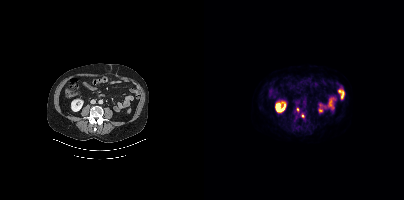
Coordinates are pixels of the whole 404×200 image, on the PET (right) panel. Small PSMA-avid foci (2 to 4 PET voxels across) near (center x, center y): (302, 115) / (297, 109).